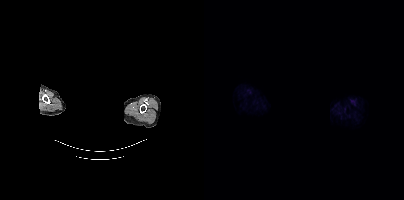
Technique: Paired axial CT (left) and PSMA PET (right), 18F tracer. acquired on Siemens Biograph mCT Flow 20. PET matrix 200×200, 4.1 mm in-plane voxel size.
Note: Any black rectangle over the head is a privacy mask, not anatomy.
Findings: Negative for PSMA-avid disease on this slice.